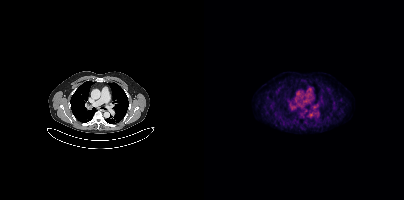
{"modality":"PSMA PET/CT","view":"axial","tracer":"18F","image_size":[404,200],"boxes_on":"pet_panel","coord_format":"x0,y0,x1,y1","partial":true,"lesion_bboxes":[]}